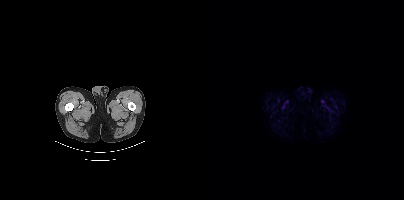
Findings: Negative for PSMA-avid disease on this slice.
- Paired axial CT (left) and PSMA PET (right), 18F tracer
- PET matrix 200×200, 4.1 mm in-plane voxel size